- Two-panel axial: CT | PSMA PET, 18F tracer
- acquired on GE Discovery 690
- PET matrix 256×256, 2.7 mm in-plane voxel size
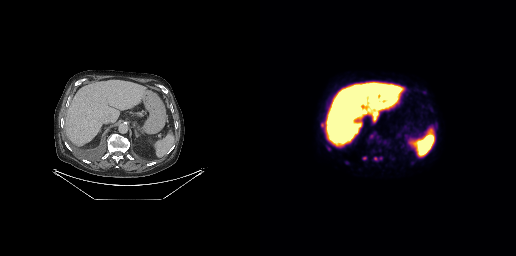
Findings: Coordinates are pixels of the whole 516×256 image, on the PET (right) panel. PSMA-avid tumor lesion bounding boxes (x0, y0)-(x1, y1): (321, 122)-(324, 128) | (326, 145)-(331, 150). Small PSMA-avid foci (2 to 4 PET voxels across) near (center x, center y): (371, 136) | (323, 131) | (347, 162) | (364, 158) | (375, 158).